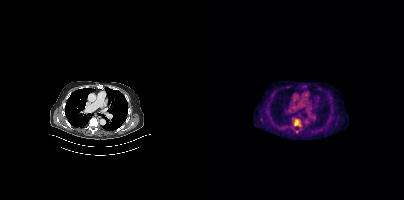
{"modality":"PSMA PET/CT","view":"axial","tracer":"18F-PSMA","image_size":[404,200],"boxes_on":"pet_panel","coord_format":"x0,y0,x1,y1","lesion_bboxes":[],"small_foci_centers":[[296,122]]}